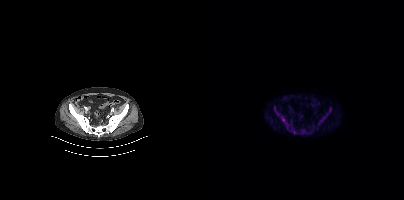
- Paired axial CT (left) and PSMA PET (right), [18F]PSMA-1007 tracer
- slice position z = -776 mm
- PET matrix 200×200, 4.1 mm in-plane voxel size
Findings: Coordinates are pixels of the whole 404×200 image, on the PET (right) panel. (showing 4 of 6 foci) PSMA-avid tumor lesion bounding boxes (x0, y0)-(x1, y1): (274, 110)-(289, 129) | (318, 108)-(331, 124) | (301, 129)-(306, 133) | (293, 129)-(296, 134).